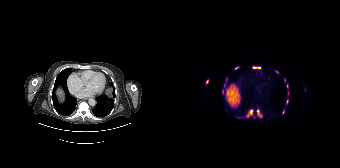
Coordinates are pixels of the whole 340×168 image, on the PET (right) panel. (showing 12 of 14 foci) PSMA-avid tumor lesion bounding boxes (x0,y0,x1,y1): [246,109,252,116]; [257,109,262,117]; [253,67,260,68]; [234,67,239,69]. Small PSMA-avid foci (2 to 4 PET voxels across) near (center x, center y): (207, 81); (287, 101); (287, 85); (222, 91); (283, 111); (277, 71); (284, 80); (238, 117).